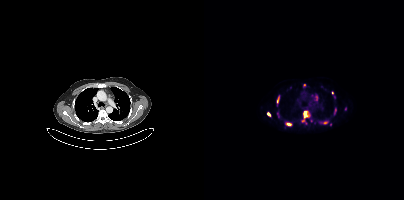
Coordinates are pixels of the whole 404×200 image, on the PET (right) panel. (showing 11 of 14 foci) PSMA-avid tumor lesion bounding boxes (x0, y0)-(x1, y1): (303, 111)-(310, 118) / (286, 123)-(291, 125) / (323, 121)-(327, 124) / (334, 108)-(336, 114) / (267, 112)-(270, 116) / (277, 98)-(279, 103) / (277, 112)-(279, 116). Small PSMA-avid foci (2 to 4 PET voxels across) near (center x, center y): (303, 122) / (345, 109) / (304, 84) / (332, 92).